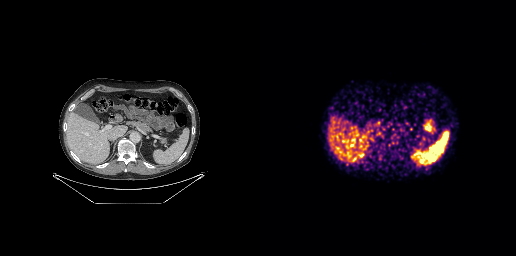
modality: PSMA PET/CT | tracer: [68Ga]Ga-PSMA-11 | view: axial
Coordinates are pixels of the whole 516×256 image, on the PET (right) panel. PSMA-avid tumor lesion bounding box (x0, y0)-(x1, y1): (417, 151)-(423, 157).